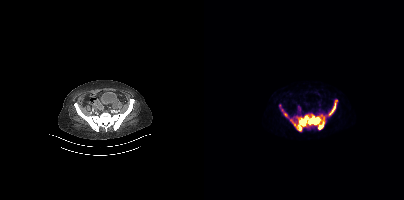
modality: PSMA PET/CT | tracer: 68Ga | view: axial
Coordinates are pixels of the whole 404×200 image, on the PET (right) panel. PSMA-avid tumor lesion bounding boxes (x0, y0)-(x1, y1): (292, 114)-(325, 130); (328, 100)-(337, 116); (279, 104)-(288, 117).